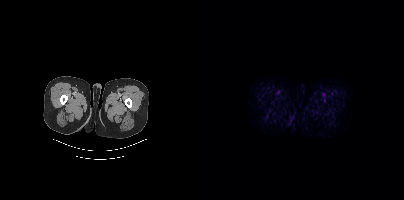
Negative for PSMA-avid disease on this slice.